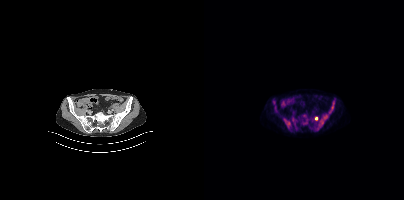
modality: PSMA PET/CT | tracer: [18F]PSMA-1007 | view: axial | PET matrix: 200×200
Coordinates are pixels of the whole 404×200 image, on the PET (right) panel. (showing 5 of 6 foci) PSMA-avid tumor lesion bounding boxes (x0, y0)-(x1, y1): (319, 115)-(327, 126) | (283, 118)-(290, 128) | (329, 101)-(334, 113) | (314, 116)-(318, 120). Small PSMA-avid focus (2 to 4 PET voxels across) near (center x, center y): (275, 109).